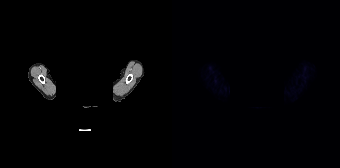
- any black rectangle over the head is a privacy mask, not anatomy
- Paired axial CT (left) and PSMA PET (right), 18F-PSMA tracer
- acquired on Siemens Biograph 64-4R TruePoint
Findings: No tumor lesions annotated on this slice.